Technique: Left: CT. Right: PSMA PET, same axial level, [18F]PSMA-1007 tracer.
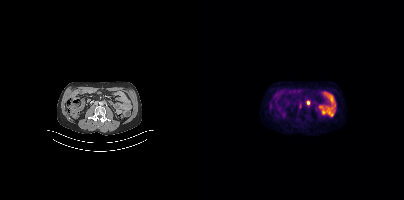
Findings: Coordinates are pixels of the whole 404×200 image, on the PET (right) panel. Small PSMA-avid foci (2 to 4 PET voxels across) near (center x, center y): (307, 102); (300, 105).